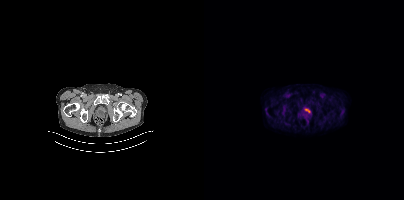
Technique: Two-panel axial: CT | PSMA PET, 18F-PSMA tracer. slice position z = -1474 mm.
Findings: Coordinates are pixels of the whole 404×200 image, on the PET (right) panel. PSMA-avid tumor lesion bounding box (x0, y0)-(x1, y1): (305, 109)-(310, 112).